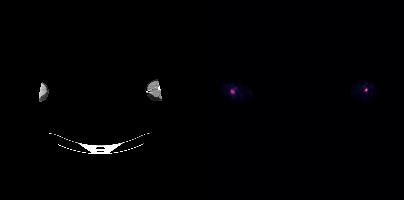
Coordinates are pixels of the whole 404×200 image, on the PET (right) panel. Small PSMA-avid foci (2 to 4 PET voxels across) near (center x, center y): (232, 91) / (365, 89). A rectangle over the head was blacked out to remove identifiable facial features. Paired axial CT (left) and PSMA PET (right), 18F tracer. Slice 418 of 429. PET matrix 200×200, 4.1 mm in-plane voxel size.